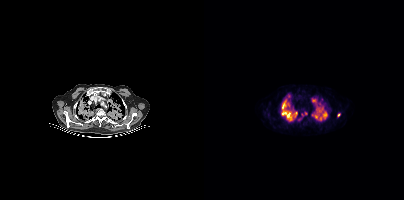
{"modality":"PSMA PET/CT","view":"axial","tracer":"18F","image_size":[404,200],"boxes_on":"pet_panel","coord_format":"x0,y0,x1,y1","partial":true,"lesion_bboxes":[[282,101,292,120],[319,112,327,120],[312,98,317,104],[312,112,318,118],[318,109,323,111],[294,112,297,116]],"small_foci_centers":[[288,95],[338,115]]}